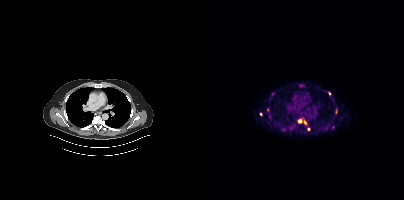
Coordinates are pixels of the whole 404×200 image, on the PET (right) panel. (showing 4 of 5 foci) PSMA-avid tumor lesion bounding box (x0, y0)-(x1, y1): (298, 119)-(306, 124). Small PSMA-avid foci (2 to 4 PET voxels across) near (center x, center y): (308, 129) / (329, 93) / (260, 114).